- Left: CT. Right: PSMA PET, same axial level, 68Ga tracer
- slice position z = -624 mm
- PET matrix 200×200, 4.1 mm in-plane voxel size
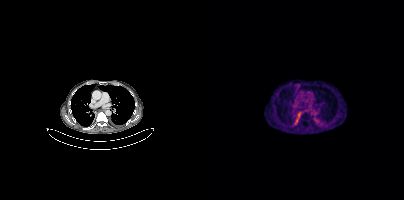
Findings: Only PSMA-avid lesion pieces thinner than 2 PET voxels on this slice (not listed).